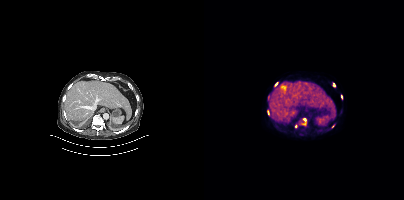
Left: CT. Right: PSMA PET, same axial level, 18F tracer. PET matrix 200×200, 4.1 mm in-plane voxel size. Coordinates are pixels of the whole 404×200 image, on the PET (right) panel. PSMA-avid tumor lesion bounding boxes (x1, y1, x2, y2): x1=298 y1=118 x2=307 y2=126; x1=295 y1=124 x2=297 y2=128; x1=275 y1=82 x2=277 y2=86; x1=267 y1=110 x2=269 y2=114; x1=341 y1=95 x2=342 y2=99. Small PSMA-avid foci (2 to 4 PET voxels across) near (center x, center y): (334, 84); (333, 126).